Paired axial CT (left) and PSMA PET (right), 18F tracer.
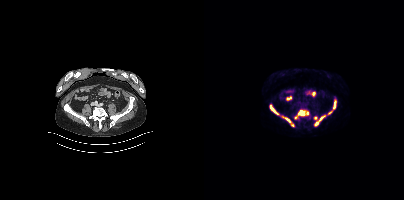
Coordinates are pixels of the whole 404×200 image, on the PET (right) panel. (showing 9 of 10 foci) PSMA-avid tumor lesion bounding boxes (x0,y0,x1,y1): [298,110,308,115], [314,115,325,126], [270,105,278,114], [333,100,336,108], [285,118,290,122], [328,111,332,114]. Small PSMA-avid foci (2 to 4 PET voxels across) near (center x, center y): (295, 117), (315, 118), (292, 125).